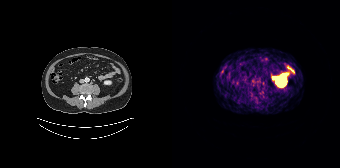
Two-panel axial: CT | PSMA PET, [68Ga]Ga-PSMA-11 tracer. Acquired on Siemens Biograph 64-4R TruePoint. PET matrix 168×168, 4.1 mm in-plane voxel size. Negative for PSMA-avid disease on this slice.